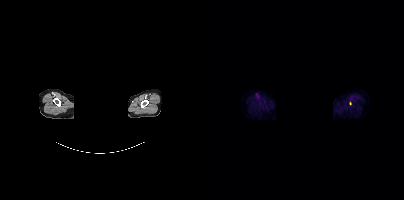
Technique: Two-panel axial: CT | PSMA PET, 18F tracer.
Note: De-identified by setting a box covering the face to black before release.
Findings: Coordinates are pixels of the whole 404×200 image, on the PET (right) panel. Small PSMA-avid focus (2 to 4 PET voxels across) near (center x, center y): (350, 103).